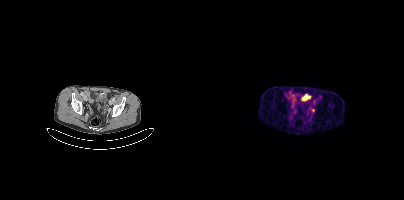
{"modality":"PSMA PET/CT","view":"axial","tracer":"68Ga-PSMA","image_size":[404,200],"boxes_on":"pet_panel","coord_format":"x0,y0,x1,y1","lesion_bboxes":[],"small_foci_centers":[[313,110]]}